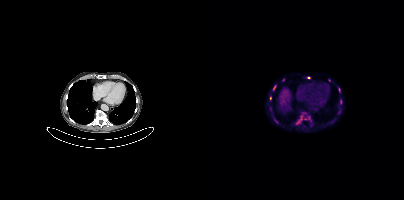
modality: PSMA PET/CT | tracer: [18F]PSMA-1007 | view: axial | PET matrix: 200×200
Coordinates are pixels of the whole 404×200 image, on the PET (right) panel. (showing 6 of 9 foci) PSMA-avid tumor lesion bounding box (x0,y0,x1,y1): [273,85,275,90]. Small PSMA-avid foci (2 to 4 PET voxels across) near (center x, center y): (270, 98), (340, 101), (308, 77), (298, 122), (283, 79).